Technique: Paired axial CT (left) and PSMA PET (right), 68Ga-PSMA tracer. slice position z = -1326 mm.
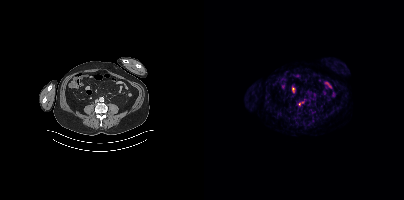
Findings: Coordinates are pixels of the whole 404×200 image, on the PET (right) panel. Small PSMA-avid focus (2 to 4 PET voxels across) near (center x, center y): (299, 103).